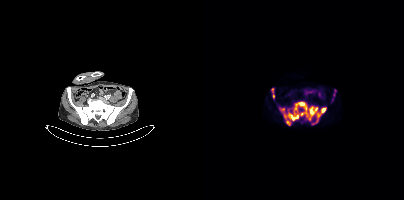
Findings: Coordinates are pixels of the whole 404×200 image, on the PET (right) panel. (showing 4 of 5 foci) PSMA-avid tumor lesion bounding boxes (x0,y0,x1,y1): [279,101,326,125] [271,88,274,98] [333,89,336,96]. Small PSMA-avid focus (2 to 4 PET voxels across) near (center x, center y): (332, 99).
- Paired axial CT (left) and PSMA PET (right), [18F]PSMA-1007 tracer
- PET matrix 200×200, 4.1 mm in-plane voxel size